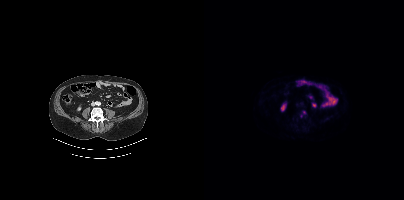
- Two-panel axial: CT | PSMA PET, [18F]PSMA-1007 tracer
- slice 172 of 450
Findings: Coordinates are pixels of the whole 404×200 image, on the PET (right) panel. (showing 1 of 2 foci) Small PSMA-avid focus (2 to 4 PET voxels across) near (center x, center y): (304, 112).